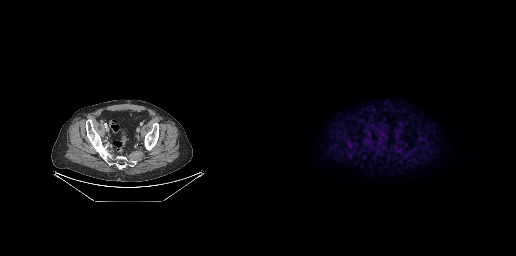
Findings: No PSMA-avid tumor lesions on this slice.
Technique: Paired axial CT (left) and PSMA PET (right), [18F]PSMA-1007 tracer. acquired on GE Discovery 690. PET matrix 256×256, 2.7 mm in-plane voxel size.